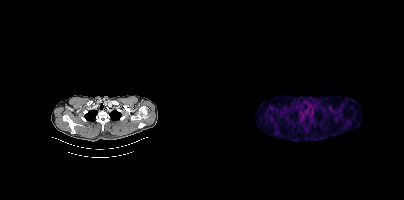
No tumor lesions annotated on this slice. Two-panel axial: CT | PSMA PET, 18F-PSMA tracer. PET matrix 200×200, 4.1 mm in-plane voxel size.